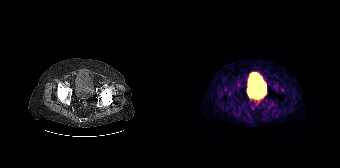
This slice has no annotated PSMA-avid lesion. Paired axial CT (left) and PSMA PET (right), [68Ga]Ga-PSMA-11 tracer. Slice 61 of 195. PET matrix 168×168, 4.1 mm in-plane voxel size.